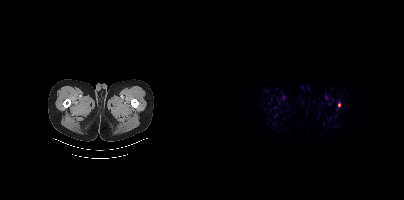
{"image_size":[404,200],"boxes_on":"pet_panel","coord_format":"x0,y0,x1,y1","lesion_bboxes":[[338,102,340,106]],"modality":"PSMA PET/CT","view":"axial","tracer":"18F-PSMA"}